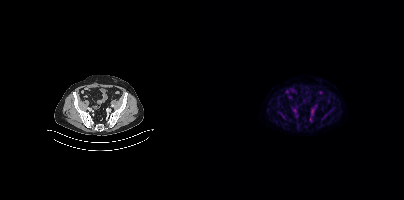
{"modality":"PSMA PET/CT","view":"axial","tracer":"18F-PSMA","image_size":[404,200],"boxes_on":"pet_panel","coord_format":"x0,y0,x1,y1","lesion_bboxes":[[321,115,325,120],[282,115,286,119]],"small_foci_centers":[[279,113]]}